modality: PSMA PET/CT | tracer: [18F]PSMA-1007 | view: axial
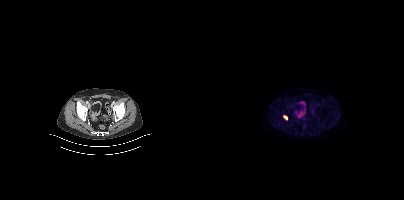
Coordinates are pixels of the whole 404×200 image, on the PET (right) panel. PSMA-avid tumor lesion bounding box (x0, y0)-(x1, y1): (283, 115)-(287, 119).